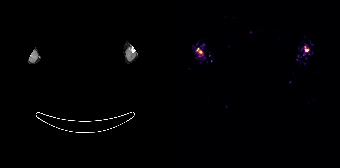
Findings: Coordinates are pixels of the whole 340×168 image, on the PET (right) panel. (showing 2 of 3 foci) PSMA-avid tumor lesion bounding box (x1, y1, x2, y2): x1=196 y1=48 x2=202 y2=53. Small PSMA-avid focus (2 to 4 PET voxels across) near (center x, center y): (306, 50).
Technique: Left: CT. Right: PSMA PET, same axial level, 68Ga-PSMA tracer.
Note: De-identified by setting a box covering the face to black before release.